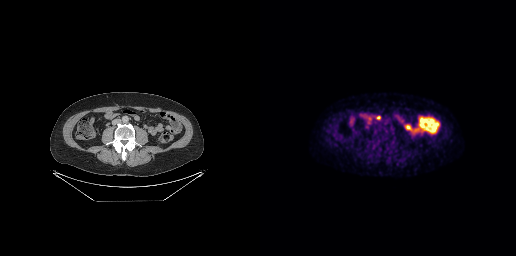
{"modality":"PSMA PET/CT","view":"axial","tracer":"[18F]PSMA-1007","image_size":[516,256],"boxes_on":"pet_panel","coord_format":"x0,y0,x1,y1","lesion_bboxes":[[376,116,380,119]]}